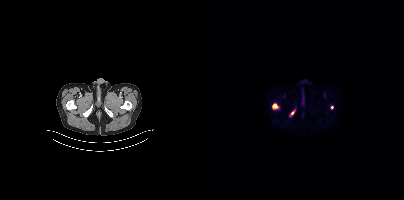
Coordinates are pixels of the whole 404×200 image, on the PET (right) panel. PSMA-avid tumor lesion bounding boxes:
| # | x0 | y0 | x1 | y1 |
|---|---|---|---|---|
| 1 | 272 | 103 | 278 | 108 |
Small PSMA-avid foci (2 to 4 PET voxels across) near (center x, center y): (292, 112); (332, 107).
Paired axial CT (left) and PSMA PET (right), [18F]PSMA-1007 tracer. Acquired on Siemens Biograph mCT Flow 20. Slice 45 of 395.